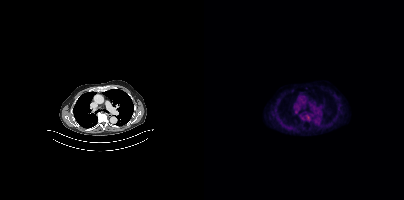
{"image_size":[404,200],"boxes_on":"pet_panel","coord_format":"x0,y0,x1,y1","partial":true,"lesion_bboxes":[],"modality":"PSMA PET/CT","view":"axial","tracer":"18F"}